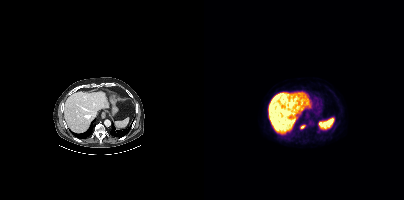
- Paired axial CT (left) and PSMA PET (right), 18F tracer
- PET matrix 200×200, 4.1 mm in-plane voxel size
Findings: Coordinates are pixels of the whole 404×200 image, on the PET (right) panel. PSMA-avid tumor lesion bounding box (x1, y1, x2, y2): x1=300 y1=125 x2=305 y2=128.